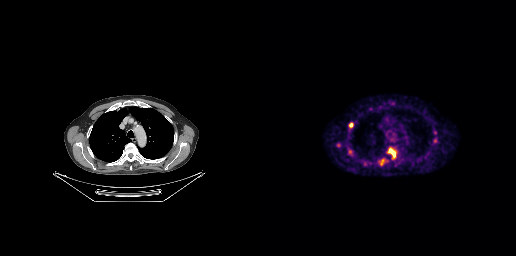
Coordinates are pixels of the whole 516×256 image, on the PET (right) panel. PSMA-avid tumor lesion bounding boxes (x1, y1, x2, y2): x1=389 y1=149 x2=394 y2=156 / x1=380 y1=160 x2=384 y2=164 / x1=349 y1=123 x2=352 y2=127. Small PSMA-avid focus (2 to 4 PET voxels across) near (center x, center y): (434, 140).